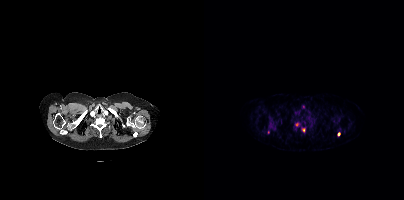
Two-panel axial: CT | PSMA PET, 68Ga-PSMA tracer. Slice 358 of 444.
Coordinates are pixels of the whole 404×200 image, on the PET (right) panel. PSMA-avid tumor lesion bounding boxes (partial; 1 more focus not listed):
| # | x0 | y0 | x1 | y1 |
|---|---|---|---|---|
| 1 | 337 | 132 | 340 | 136 |
Small PSMA-avid foci (2 to 4 PET voxels across) near (center x, center y): (303, 130); (296, 124).